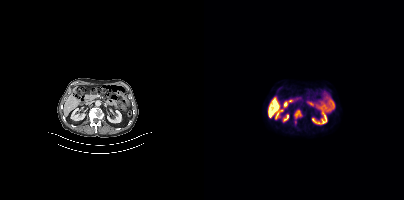
modality: PSMA PET/CT | tracer: 18F-PSMA | view: axial | PET matrix: 200×200
Coordinates are pixels of the whole 404×200 image, on the PET (right) panel. (showing 2 of 3 foci) PSMA-avid tumor lesion bounding box (x0,y0,x1,y1): [294,109,302,118]. Small PSMA-avid focus (2 to 4 PET voxels across) near (center x, center y): (295, 122).